Any black rectangle over the head is a privacy mask, not anatomy.
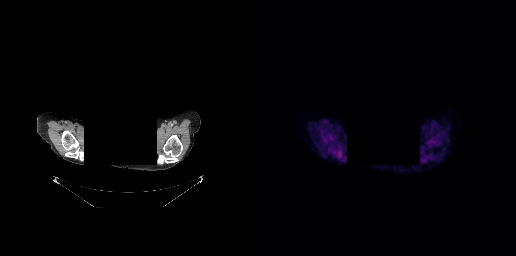
This slice has no annotated PSMA-avid lesion.